Paired axial CT (left) and PSMA PET (right), 18F tracer. Acquired on Siemens Biograph mCT Flow 20.
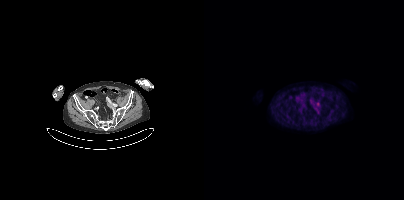
Coordinates are pixels of the whole 404×200 image, on the PET (right) panel. (showing 1 of 2 foci) Small PSMA-avid focus (2 to 4 PET voxels across) near (center x, center y): (318, 103).